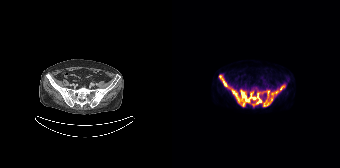
Coordinates are pixels of the whole 340×168 image, on the PET (right) panel. PSMA-avid tumor lesion bounding boxes (x1, y1, x2, y2): x1=219 y1=75 x2=278 y2=106 / x1=280 y1=85 x2=284 y2=90.